Technique: Left: CT. Right: PSMA PET, same axial level, [18F]PSMA-1007 tracer. acquired on Siemens Biograph mCT Flow 20. slice position z = -378 mm. PET matrix 200×200, 4.1 mm in-plane voxel size.
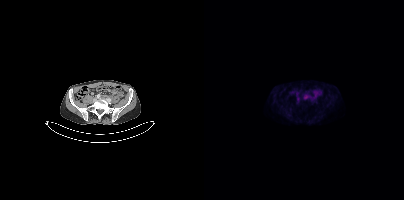
Findings: Negative for PSMA-avid disease on this slice.